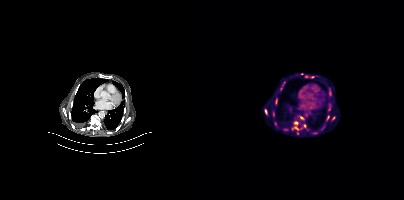
Coordinates are pixels of the whole 404×200 image, on the PET (right) panel. PSMA-avid tumor lesion bounding boxes (x1, y1, x2, y2): x1=292 y1=121 x2=298 y2=129 | x1=265 y1=109 x2=267 y2=115 | x1=280 y1=85 x2=282 y2=90 | x1=273 y1=111 x2=274 y2=115 | x1=327 y1=116 x2=329 y2=120. Small PSMA-avid foci (2 to 4 PET voxels across) near (center x, center y): (301, 117) | (333, 118) | (286, 129) | (329, 96) | (304, 125). Paired axial CT (left) and PSMA PET (right), 18F-PSMA tracer. Acquired on Siemens Biograph mCT Flow 20. PET matrix 200×200, 4.1 mm in-plane voxel size.